- Two-panel axial: CT | PSMA PET, 18F tracer
- slice 3 of 438
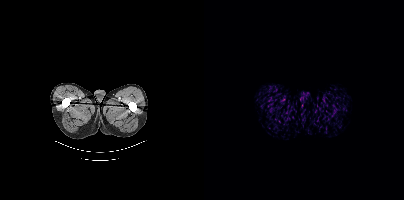
Findings: Negative for PSMA-avid disease on this slice.